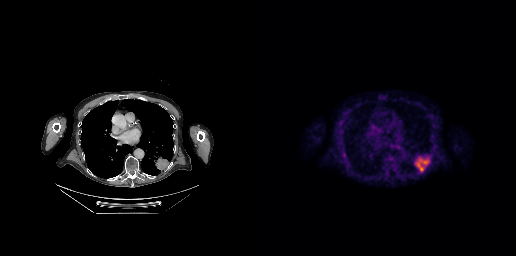
Coordinates are pixels of the whole 516×256 image, on the PET (right) panel. PSMA-avid tumor lesion bounding box (x1, y1, x2, y2): x1=414 y1=156 x2=429 y2=172.